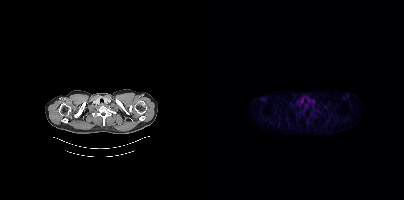
Findings: No tumor lesions annotated on this slice.
- Two-panel axial: CT | PSMA PET, [18F]PSMA-1007 tracer
- acquired on Siemens Biograph mCT Flow 20
- slice 352 of 417